- Left: CT. Right: PSMA PET, same axial level, 18F tracer
- slice position z = -361 mm
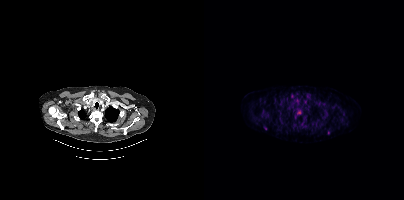
Findings: Coordinates are pixels of the whole 404×200 image, on the PET (right) panel. Small PSMA-avid focus (2 to 4 PET voxels across) near (center x, center y): (328, 132).